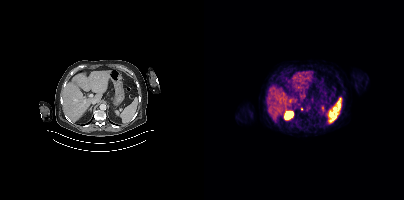
Coordinates are pixels of the whole 404×200 image, on the PET (right) panel. Small PSMA-avid focus (2 to 4 PET voxels across) near (center x, center y): (301, 108).